- an anonymization step blacked out a rectangle over the head in this scan
- Left: CT. Right: PSMA PET, same axial level, 18F tracer
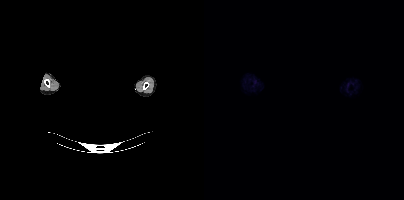
Findings: This slice has no annotated PSMA-avid lesion.